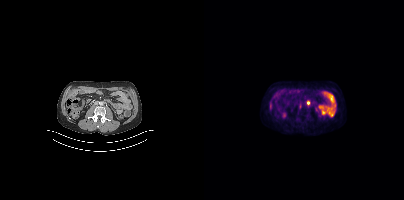
Findings: Coordinates are pixels of the whole 404×200 image, on the PET (right) panel. Small PSMA-avid foci (2 to 4 PET voxels across) near (center x, center y): (308, 102) | (300, 105).
Technique: Paired axial CT (left) and PSMA PET (right), 18F-PSMA tracer. acquired on Siemens Biograph mCT Flow 20.